Left: CT. Right: PSMA PET, same axial level, [18F]PSMA-1007 tracer. Acquired on Siemens Biograph mCT Flow 20.
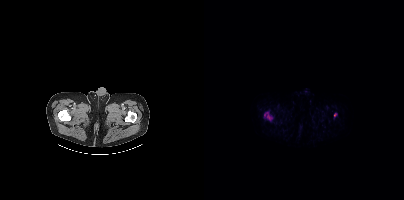
Coordinates are pixels of the whole 404×200 image, on the PET (right) panel. PSMA-avid tumor lesion bounding box (x0,y0,x1,y1): [265,113,272,120]. Small PSMA-avid focus (2 to 4 PET voxels across) near (center x, center y): (335, 114).